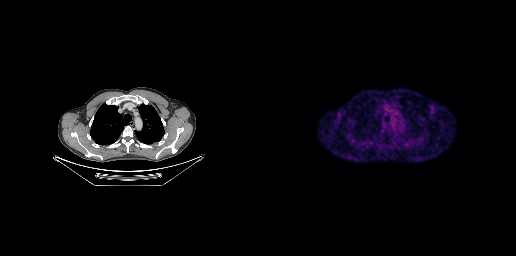
{"modality":"PSMA PET/CT","view":"axial","tracer":"[68Ga]Ga-PSMA-11","image_size":[516,256],"boxes_on":"pet_panel","coord_format":"x0,y0,x1,y1","psma_avid_lesions":false}